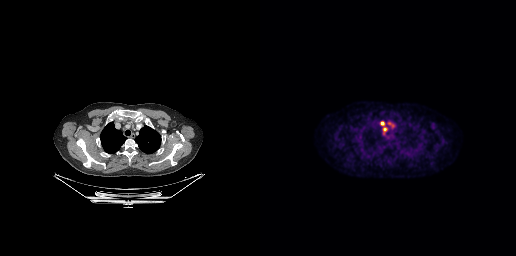
Coordinates are pixels of the whole 516×256 image, on the PET (right) panel. Small PSMA-avid foci (2 to 4 PET voxels across) near (center x, center y): (382, 123) / (384, 129). Left: CT. Right: PSMA PET, same axial level, 18F-PSMA tracer. Acquired on GE Discovery 690. PET matrix 256×256, 2.7 mm in-plane voxel size.